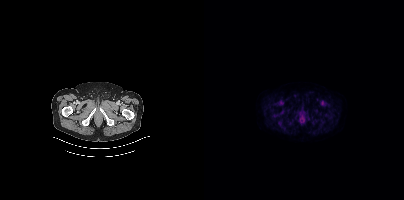
Findings: No PSMA-avid tumor lesions on this slice.
Technique: Two-panel axial: CT | PSMA PET, [18F]PSMA-1007 tracer. acquired on Siemens Biograph mCT Flow 20.